Technique: Left: CT. Right: PSMA PET, same axial level, [18F]PSMA-1007 tracer.
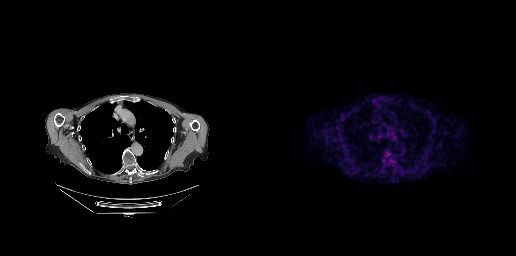
Findings: Coordinates are pixels of the whole 516×256 image, on the PET (right) panel. Small PSMA-avid focus (2 to 4 PET voxels across) near (center x, center y): (379, 118).